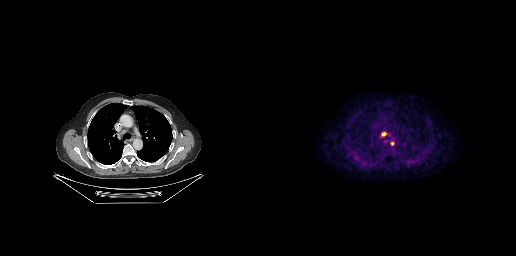
{"image_size":[516,256],"boxes_on":"pet_panel","coord_format":"x0,y0,x1,y1","lesion_bboxes":[],"small_foci_centers":[[383,133],[392,143]],"modality":"PSMA PET/CT","view":"axial","tracer":"18F-PSMA"}